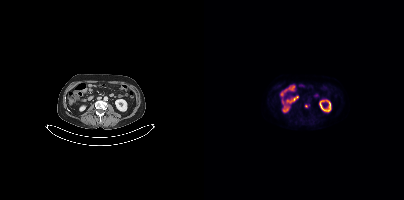
Coordinates are pixels of the whole 404×200 image, on the PET (right) panel. Small PSMA-avid focus (2 to 4 PET voxels across) near (center x, center y): (306, 106). Left: CT. Right: PSMA PET, same axial level, [18F]PSMA-1007 tracer.